- Left: CT. Right: PSMA PET, same axial level, [18F]PSMA-1007 tracer
- acquired on Siemens Biograph mCT Flow 20
- slice position z = -240 mm
- PET matrix 200×200, 4.1 mm in-plane voxel size
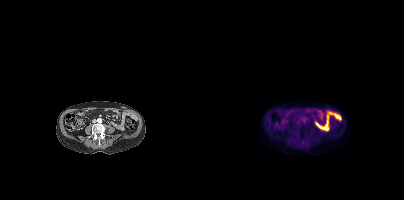
Findings: Only PSMA-avid lesion pieces thinner than 2 PET voxels on this slice (not listed).